Left: CT. Right: PSMA PET, same axial level, 68Ga-PSMA tracer. Acquired on Siemens Biograph 64-4R TruePoint. Slice 63 of 195. PET matrix 168×168, 4.1 mm in-plane voxel size.
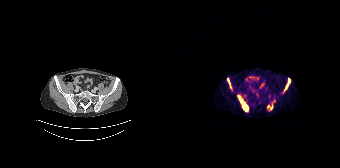
Coordinates are pixels of the whole 340×168 image, on the PET (right) panel. PSMA-avid tumor lesion bounding boxes (x1, y1, x2, y2): x1=238 y1=96 x2=248 y2=111; x1=283 y1=78 x2=290 y2=92; x1=267 y1=102 x2=273 y2=110. Small PSMA-avid foci (2 to 4 PET voxels across) near (center x, center y): (228, 81); (274, 100).